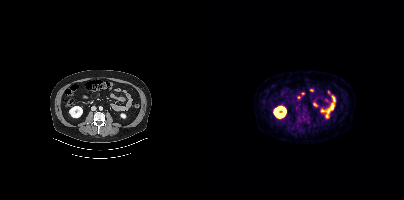
{"image_size":[404,200],"boxes_on":"pet_panel","coord_format":"x0,y0,x1,y1","psma_avid_lesions":false,"modality":"PSMA PET/CT","view":"axial","tracer":"[18F]PSMA-1007"}